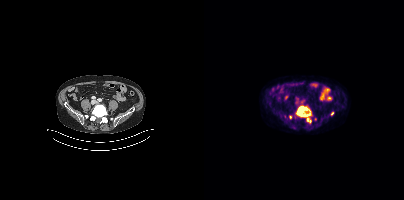
Technique: Two-panel axial: CT | PSMA PET, 18F tracer. acquired on Siemens Biograph mCT Flow 20.
Findings: Coordinates are pixels of the whole 404×200 image, on the PET (right) panel. (showing 4 of 6 foci) PSMA-avid tumor lesion bounding box (x0,y0,x1,y1): [297,106,310,116]. Small PSMA-avid foci (2 to 4 PET voxels across) near (center x, center y): (332, 113) (307, 119) (290, 116).